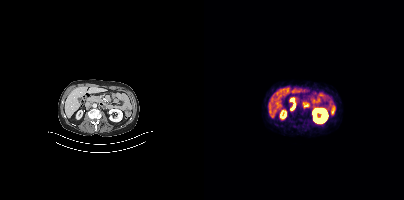
{"modality":"PSMA PET/CT","view":"axial","tracer":"[68Ga]Ga-PSMA-11","image_size":[404,200],"boxes_on":"pet_panel","coord_format":"x0,y0,x1,y1","partial":true,"lesion_bboxes":[[291,103,295,110]]}